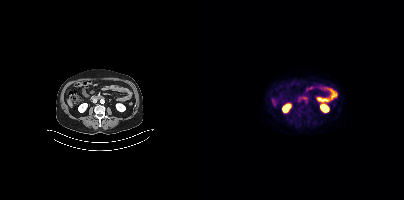
Findings: This slice has no annotated PSMA-avid lesion.
Technique: Two-panel axial: CT | PSMA PET, 18F tracer. acquired on Siemens Biograph mCT Flow 20. slice 161 of 393.